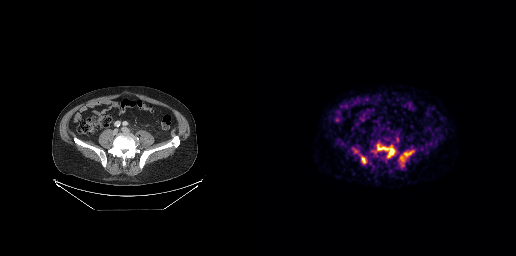
Paired axial CT (left) and PSMA PET (right), 68Ga-PSMA tracer. Acquired on GE Discovery 690. Slice position z = -675 mm. PET matrix 256×256, 2.7 mm in-plane voxel size. Coordinates are pixels of the whole 516×256 image, on the PET (right) panel. PSMA-avid tumor lesion bounding boxes (x0, y0)-(x1, y1): (378, 146)-(394, 157) | (404, 151)-(412, 156) | (362, 157)-(365, 162) | (400, 156)-(403, 160).